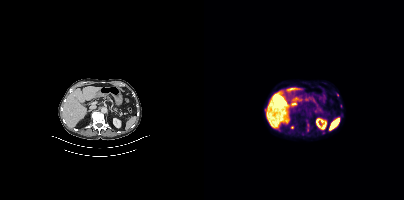
Coordinates are pixels of the whole 404×200 image, on the PET (right) panel. (showing 1 of 2 foci) Small PSMA-avid focus (2 to 4 PET voxels across) near (center x, center y): (292, 127).